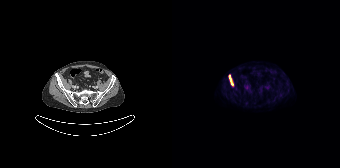
Coordinates are pixels of the whole 340×168 image, on the PET (right) panel. PSMA-avid tumor lesion bounding box (x1, y1, x2, y2): x1=228 y1=74 x2=233 y2=86.